de-identification: head region blanked (face removed) | modality: PSMA PET/CT | tracer: [18F]PSMA-1007 | view: axial
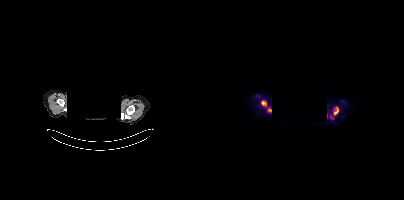
Coordinates are pixels of the whole 404×200 image, on the PET (right) panel. PSMA-avid tumor lesion bounding boxes (x0,y0,x1,y1): [333,107,338,115], [261,101,266,105]. Small PSMA-avid focus (2 to 4 PET voxels across) near (center x, center y): (269, 110).